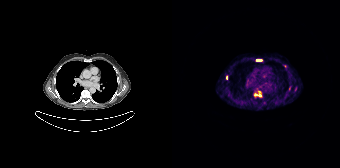
modality: PSMA PET/CT | tracer: 68Ga-PSMA | view: axial | PET matrix: 168×168
Coordinates are pixels of the whole 340×168 image, on the PET (right) panel. PSMA-avid tumor lesion bounding box (x1, y1, x2, y2): x1=256 y1=59 x2=261 y2=60. Small PSMA-avid foci (2 to 4 PET voxels across) near (center x, center y): (226, 77) / (255, 94) / (259, 94).